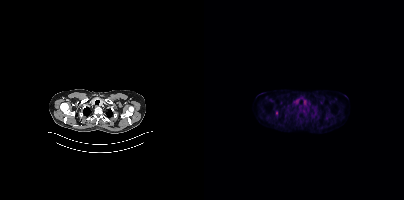
Findings: Coordinates are pixels of the whole 404×200 image, on the PET (right) panel. Small PSMA-avid focus (2 to 4 PET voxels across) near (center x, center y): (276, 112).
Technique: Left: CT. Right: PSMA PET, same axial level, 18F-PSMA tracer. acquired on Siemens Biograph mCT Flow 20. PET matrix 200×200, 4.1 mm in-plane voxel size.